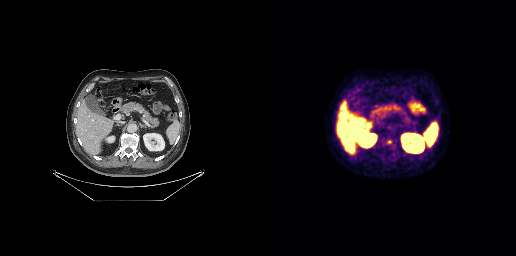
Left: CT. Right: PSMA PET, same axial level, 18F-PSMA tracer. Slice 174 of 299. PET matrix 256×256, 2.7 mm in-plane voxel size. No tumor lesions annotated on this slice.